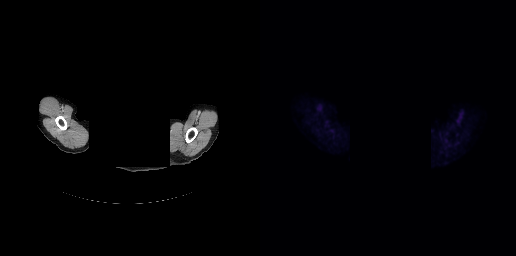
modality: PSMA PET/CT | tracer: 18F | view: axial | de-identification: head region blanked (face removed)
This slice has no annotated PSMA-avid lesion.